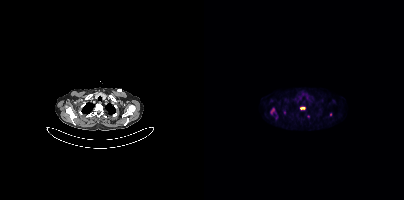
Coordinates are pixels of the whole 404×200 image, on the PET (right) panel. (showing 3 of 4 foci) PSMA-avid tumor lesion bounding boxes (x0,y0,x1,y1): [270,108,275,114], [300,107,305,109]. Small PSMA-avid focus (2 to 4 PET voxels across) near (center x, center y): (330, 114).